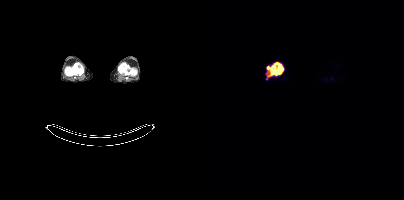
Coordinates are pixels of the whole 404×200 image, on the PET (right) panel. PSMA-avid tumor lesion bounding box (x0, y0)-(x1, y1): (266, 62)-(283, 79).